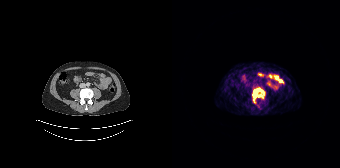
Two-panel axial: CT | PSMA PET, 68Ga tracer. PET matrix 168×168, 4.1 mm in-plane voxel size. Coordinates are pixels of the whole 340×168 image, on the PET (right) panel. PSMA-avid tumor lesion bounding box (x0, y0)-(x1, y1): (253, 88)-(264, 99).